Left: CT. Right: PSMA PET, same axial level, 18F-PSMA tracer. Acquired on Siemens Biograph mCT Flow 20. Slice position z = -86 mm. PET matrix 200×200, 4.1 mm in-plane voxel size.
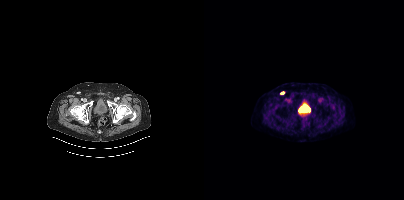
Coordinates are pixels of the whole 404×200 image, on the PET (right) panel. Small PSMA-avid focus (2 to 4 PET voxels across) near (center x, center y): (282, 92).